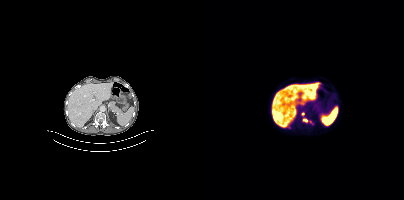
{"modality":"PSMA PET/CT","view":"axial","tracer":"18F-PSMA","image_size":[404,200],"boxes_on":"pet_panel","coord_format":"x0,y0,x1,y1","partial":true,"lesion_bboxes":[[302,118,308,122]],"small_foci_centers":[[302,113]]}